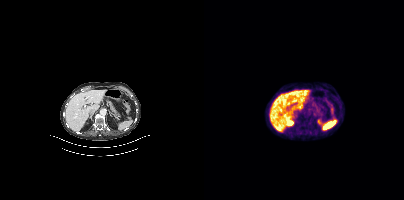
No PSMA-avid tumor lesions on this slice.